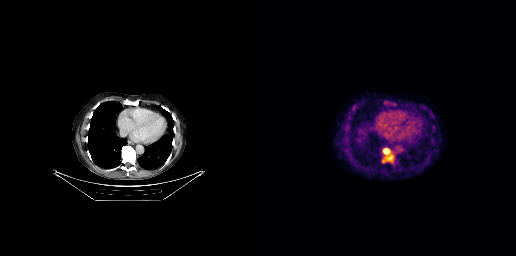
Left: CT. Right: PSMA PET, same axial level, [18F]PSMA-1007 tracer. Slice position z = -335 mm. Coordinates are pixels of the whole 516×256 image, on the PET (right) panel. PSMA-avid tumor lesion bounding boxes (x0, y0)-(x1, y1): (381, 156)-(392, 163) / (383, 148)-(389, 154).